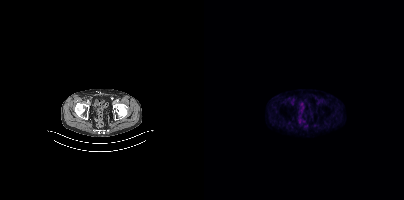
modality: PSMA PET/CT | tracer: 18F | view: axial
Negative for PSMA-avid disease on this slice.